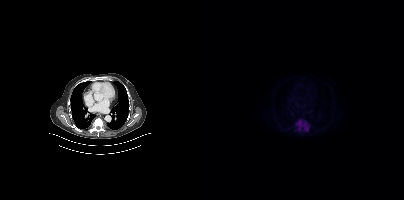
Two-panel axial: CT | PSMA PET, 18F tracer.
Coordinates are pixels of the whole 404×200 image, on the PET (right) panel. PSMA-avid tumor lesion bounding boxes:
| # | x0 | y0 | x1 | y1 |
|---|---|---|---|---|
| 1 | 295 | 119 | 303 | 127 |
| 2 | 303 | 125 | 310 | 131 |
Small PSMA-avid focus (2 to 4 PET voxels across) near (center x, center y): (306, 122).